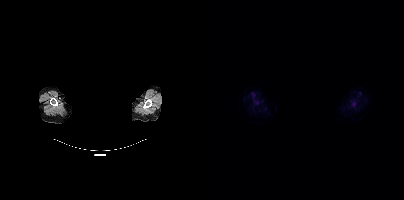
De-identified by setting a box covering the face to black before release.
Coordinates are pixels of the whole 404×200 image, on the PET (right) panel. PSMA-avid tumor lesion bounding box (x1, y1, x2, y2): x1=255 y1=101 x2=259 y2=105.